Technique: Two-panel axial: CT | PSMA PET, [18F]PSMA-1007 tracer. acquired on Siemens Biograph mCT Flow 20. slice 301 of 462. PET matrix 200×200, 4.1 mm in-plane voxel size.
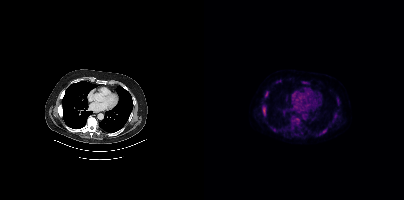
Findings: Coordinates are pixels of the whole 404×200 image, on the PET (right) panel. PSMA-avid tumor lesion bounding boxes (x0, y0)-(x1, y1): (265, 91)-(268, 97); (262, 105)-(265, 112).